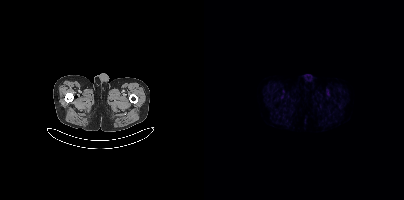
No tumor lesions annotated on this slice.
modality: PSMA PET/CT | tracer: [18F]PSMA-1007 | view: axial | PET matrix: 200×200